modality: PSMA PET/CT | tracer: [18F]PSMA-1007 | view: axial
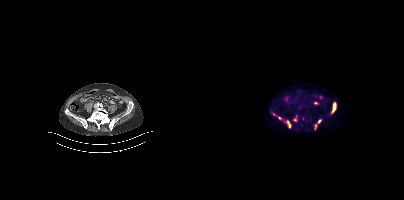
Coordinates are pixels of the whole 404×200 image, on the PET (right) panel. PSMA-avid tumor lesion bounding boxes (x1, y1, x2, y2): x1=331 y1=101 x2=336 y2=113 | x1=286 y1=120 x2=291 y2=127 | x1=293 y1=115 x2=297 y2=121 | x1=315 y1=124 x2=317 y2=129. Small PSMA-avid foci (2 to 4 PET voxels across) near (center x, center y): (279, 118) | (319, 120) | (273, 114).